Paired axial CT (left) and PSMA PET (right), 18F-PSMA tracer. PET matrix 200×200, 4.1 mm in-plane voxel size.
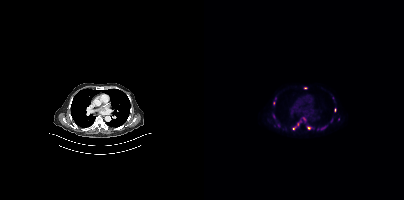
Coordinates are pixels of the whole 404×200 image, on the PET (right) panel. (showing 3 of 4 foci) Small PSMA-avid foci (2 to 4 PET voxels across) near (center x, center y): (305, 87) / (308, 127) / (293, 128).